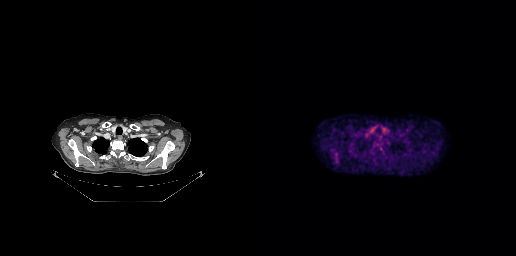
Two-panel axial: CT | PSMA PET, [18F]PSMA-1007 tracer. Acquired on GE Discovery 690. Slice 222 of 263. No PSMA-avid tumor lesions on this slice.